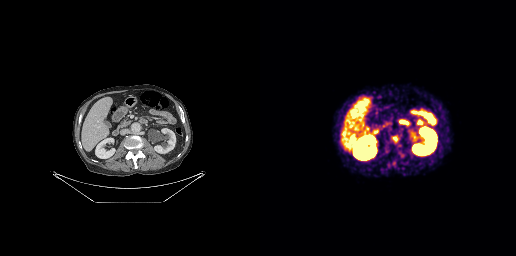
Technique: Two-panel axial: CT | PSMA PET, 68Ga-PSMA tracer. acquired on GE Discovery 690. slice 117 of 263.
Findings: Coordinates are pixels of the whole 516×256 image, on the PET (right) panel. Small PSMA-avid focus (2 to 4 PET voxels across) near (center x, center y): (394, 138).